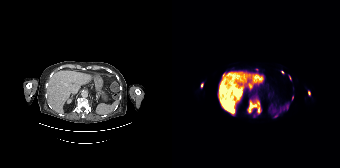
Coordinates are pixels of the whole 340×168 image, on the PET (right) panel. PSMA-avid tumor lesion bounding boxes:
| # | x0 | y0 | x1 | y1 |
|---|---|---|---|---|
| 1 | 247 | 98 | 261 | 113 |
| 2 | 308 | 91 | 310 | 95 |
| 3 | 201 | 83 | 203 | 87 |
Small PSMA-avid foci (2 to 4 PET voxels across) near (center x, center y): (282, 72); (290, 77); (292, 97); (257, 69); (223, 74).
Two-panel axial: CT | PSMA PET, [18F]PSMA-1007 tracer. Acquired on Siemens Biograph 64-4R TruePoint. PET matrix 168×168, 4.1 mm in-plane voxel size.